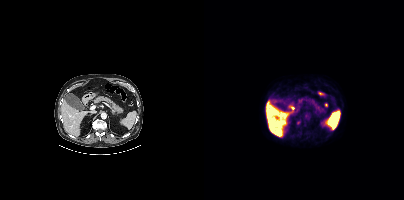
Coordinates are pixels of the whole 404×200 image, on the PET (right) panel. Small PSMA-avid focus (2 to 4 PET voxels across) near (center x, center y): (298, 122).